- Paired axial CT (left) and PSMA PET (right), 18F-PSMA tracer
- slice position z = -508 mm
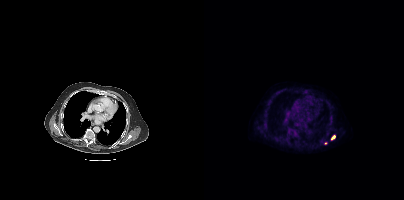
Findings: Coordinates are pixels of the whole 404×200 image, on the PET (right) panel. (showing 1 of 2 foci) PSMA-avid tumor lesion bounding box (x0,y0,x1,y1): [331,135,335,139].